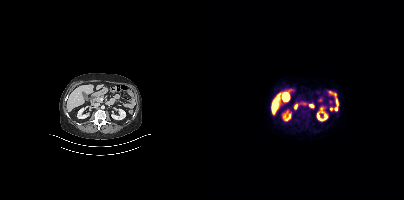
This slice has no annotated PSMA-avid lesion.